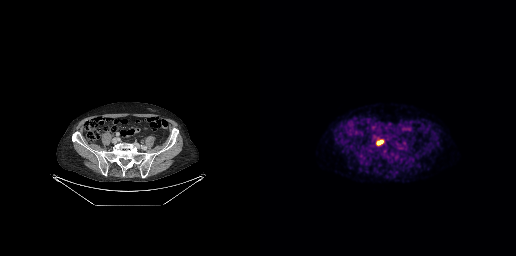
Findings: Coordinates are pixels of the whole 516×256 image, on the PET (right) panel. PSMA-avid tumor lesion bounding box (x0,y0,x1,y1): [377,140,382,144].
Technique: Left: CT. Right: PSMA PET, same axial level, 18F tracer. acquired on GE Discovery 690. slice 84 of 263. PET matrix 256×256, 2.7 mm in-plane voxel size.